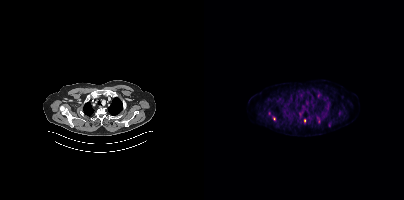
Coordinates are pixels of the whole 404×200 image, on the PET (right) panel. (showing 4 of 6 foci) PSMA-avid tumor lesion bounding box (x0, y0)-(x1, y1): (318, 93)-(320, 97). Small PSMA-avid foci (2 to 4 PET voxels across) near (center x, center y): (329, 124) / (274, 118) / (304, 120).